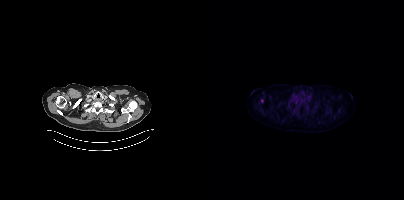
{"modality":"PSMA PET/CT","view":"axial","tracer":"18F","image_size":[404,200],"boxes_on":"pet_panel","coord_format":"x0,y0,x1,y1","partial":true,"lesion_bboxes":[]}